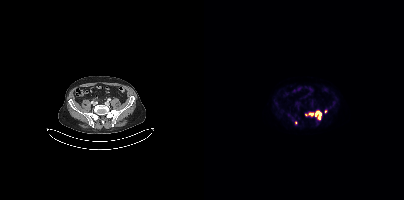
Coordinates are pixels of the whole 404×200 image, on the PET (right) panel. (showing 4 of 6 foci) PSMA-avid tumor lesion bounding box (x0, y0)-(x1, y1): (315, 111)-(321, 118). Small PSMA-avid foci (2 to 4 PET voxels across) near (center x, center y): (307, 114) / (295, 122) / (288, 114).